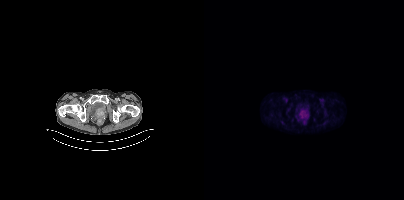
Coordinates are pixels of the whole 404×200 image, on the PET (right) panel. (showing 1 of 2 foci) PSMA-avid tumor lesion bounding box (x0,y0,x1,y1): [302,112,305,116].